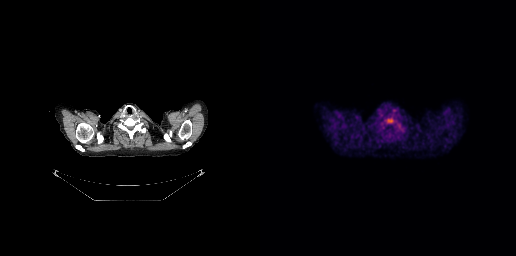
Technique: Paired axial CT (left) and PSMA PET (right), 18F-PSMA tracer. acquired on GE Discovery 690.
Findings: Coordinates are pixels of the whole 516×256 image, on the PET (right) panel. (showing 1 of 2 foci) Small PSMA-avid focus (2 to 4 PET voxels across) near (center x, center y): (389, 120).